Technique: Paired axial CT (left) and PSMA PET (right), 68Ga tracer. acquired on Siemens Biograph 64-4R TruePoint. slice position z = -1130 mm.
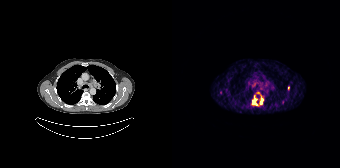
Findings: Coordinates are pixels of the whole 340×168 image, on the PET (right) panel. PSMA-avid tumor lesion bounding boxes (x0, y0)-(x1, y1): (252, 95)-(258, 105) | (259, 96)-(263, 104). Small PSMA-avid foci (2 to 4 PET voxels across) near (center x, center y): (288, 87) | (258, 92).